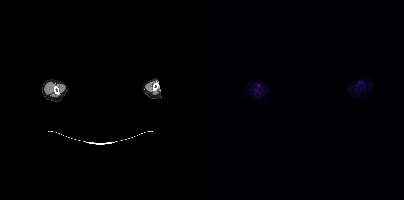
A rectangular block over the head has been blanked out for de-identification.
No PSMA-avid tumor lesions on this slice.